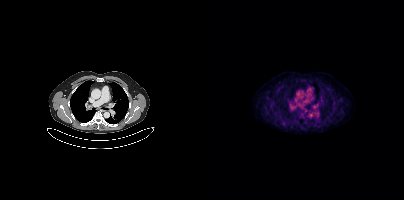
- Paired axial CT (left) and PSMA PET (right), [18F]PSMA-1007 tracer
Findings: Coordinates are pixels of the whole 404×200 image, on the PET (right) panel. Small PSMA-avid focus (2 to 4 PET voxels across) near (center x, center y): (283, 123).